- Left: CT. Right: PSMA PET, same axial level, 68Ga tracer
- slice position z = -1177 mm
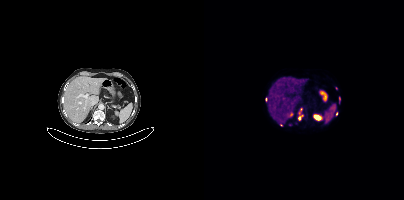
Findings: Coordinates are pixels of the whole 404×200 image, on the PET (right) panel. (showing 6 of 10 foci) Small PSMA-avid foci (2 to 4 PET voxels across) near (center x, center y): (299, 112) | (299, 118) | (339, 98) | (336, 88) | (336, 113) | (281, 124).